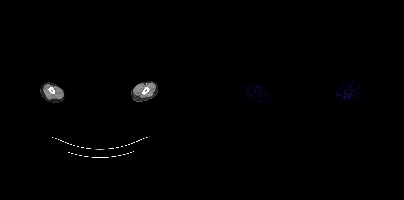
Technique: Two-panel axial: CT | PSMA PET, [18F]PSMA-1007 tracer.
Note: A rectangle over the head was blacked out to remove identifiable facial features.
Findings: No tumor lesions annotated on this slice.